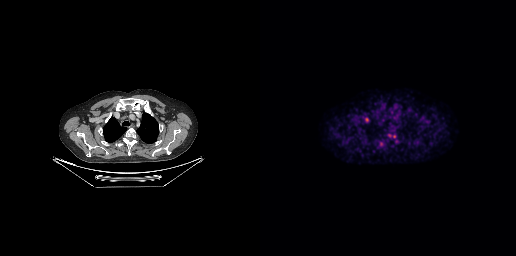
{"image_size":[516,256],"boxes_on":"pet_panel","coord_format":"x0,y0,x1,y1","lesion_bboxes":[[365,117,368,122]],"small_foci_centers":[[394,136]],"modality":"PSMA PET/CT","view":"axial","tracer":"[18F]PSMA-1007"}